Two-panel axial: CT | PSMA PET, 18F-PSMA tracer. Acquired on Siemens Biograph mCT Flow 20. PET matrix 200×200, 4.1 mm in-plane voxel size.
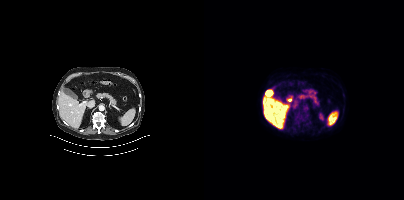
This slice has no annotated PSMA-avid lesion.